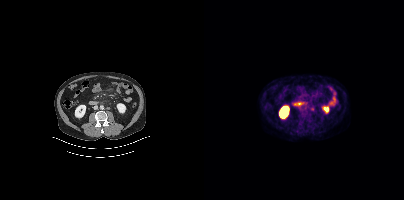
Technique: Two-panel axial: CT | PSMA PET, [18F]PSMA-1007 tracer. acquired on Siemens Biograph mCT Flow 20. slice position z = -584 mm.
Findings: Coordinates are pixels of the whole 404×200 image, on the PET (right) panel. PSMA-avid tumor lesion bounding box (x0,y0,x1,y1): [310,107,313,111].